Left: CT. Right: PSMA PET, same axial level, 68Ga-PSMA tracer. Acquired on Siemens Biograph 64-4R TruePoint. Slice 127 of 165.
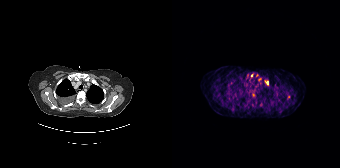
Coordinates are pixels of the whole 340×168 image, on the PET (right) panel. (showing 3 of 5 foci) Small PSMA-avid foci (2 to 4 PET voxels across) near (center x, center y): (266, 82) | (288, 96) | (251, 75).